Paired axial CT (left) and PSMA PET (right), 68Ga-PSMA tracer. Slice 13 of 263. PET matrix 256×256, 2.7 mm in-plane voxel size.
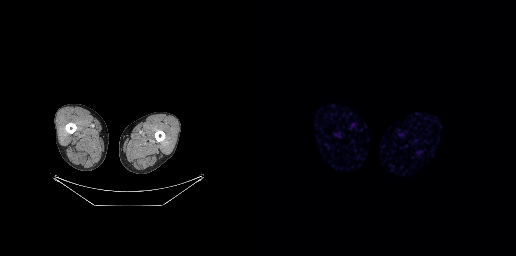
This slice has no annotated PSMA-avid lesion.